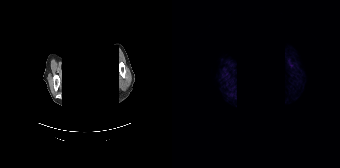
Any black rectangle over the head is a privacy mask, not anatomy. Left: CT. Right: PSMA PET, same axial level, [68Ga]Ga-PSMA-11 tracer. Acquired on Siemens Biograph 64-4R TruePoint. Slice position z = -840 mm. PET matrix 168×168, 4.1 mm in-plane voxel size. Negative for PSMA-avid disease on this slice.